- Left: CT. Right: PSMA PET, same axial level, 18F-PSMA tracer
- acquired on Siemens Biograph mCT Flow 20
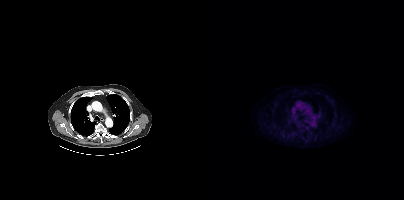
Findings: Negative for PSMA-avid disease on this slice.